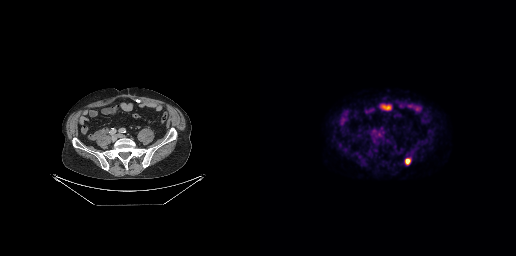
Coordinates are pixels of the whole 516×256 image, on the PET (right) panel. PSMA-avid tumor lesion bounding box (x1, y1, x2, y2): x1=405 y1=158 x2=410 y2=164.